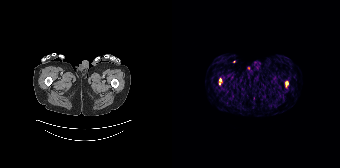
modality: PSMA PET/CT | tracer: 68Ga-PSMA | view: axial
Coordinates are pixels of the whole 340×168 image, on the PET (right) panel. PSMA-avid tumor lesion bounding box (x0, y0)-(x1, y1): (286, 82)-(287, 86). Small PSMA-avid foci (2 to 4 PET voxels across) near (center x, center y): (220, 80); (219, 83).